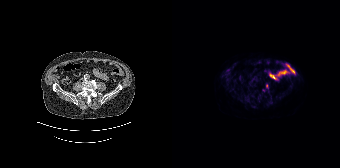
modality: PSMA PET/CT | tracer: 18F-PSMA | view: axial | PET matrix: 168×168
Coordinates are pixels of the whole 340×168 image, on the PET (right) panel. (showing 1 of 2 foci) Small PSMA-avid focus (2 to 4 PET voxels across) near (center x, center y): (266, 85).